Paired axial CT (left) and PSMA PET (right), 18F tracer. PET matrix 200×200, 4.1 mm in-plane voxel size.
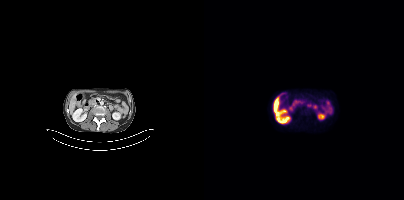
Coordinates are pixels of the whole 404×200 image, on the PET (right) panel. Small PSMA-avid focus (2 to 4 PET voxels across) near (center x, center y): (308, 105).